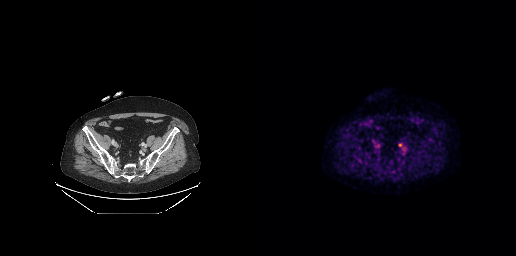
{"image_size":[516,256],"boxes_on":"pet_panel","coord_format":"x0,y0,x1,y1","lesion_bboxes":[],"small_foci_centers":[[399,144],[377,145]],"modality":"PSMA PET/CT","view":"axial","tracer":"18F"}